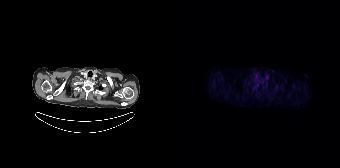
Coordinates are pixels of the whole 340×168 image, on the PET (right) panel. Small PSMA-avid focus (2 to 4 PET voxels across) near (center x, center y): (257, 84).